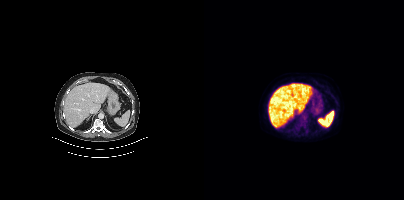
No PSMA-avid tumor lesions on this slice.